- Paired axial CT (left) and PSMA PET (right), 18F tracer
- acquired on Siemens Biograph mCT Flow 20
- PET matrix 200×200, 4.1 mm in-plane voxel size
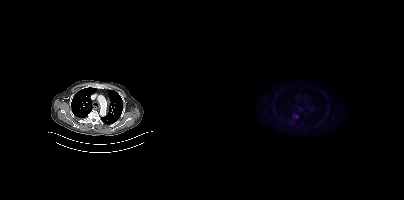
Findings: Coordinates are pixels of the whole 404×200 image, on the PET (right) panel. Small PSMA-avid foci (2 to 4 PET voxels across) near (center x, center y): (296, 116); (293, 116).